Left: CT. Right: PSMA PET, same axial level, 68Ga tracer. Acquired on GE Discovery 690. Slice 235 of 263. The head region is masked for de-identification.
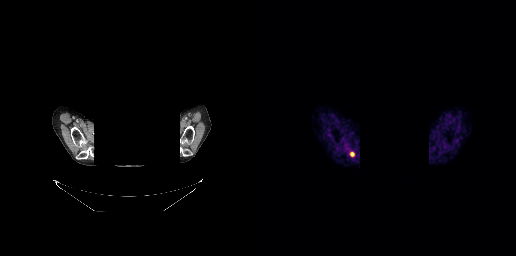
Coordinates are pixels of the whole 516×256 image, on the PET (right) panel. PSMA-avid tumor lesion bounding boxes:
| # | x0 | y0 | x1 | y1 |
|---|---|---|---|---|
| 1 | 350 | 152 | 354 | 156 |